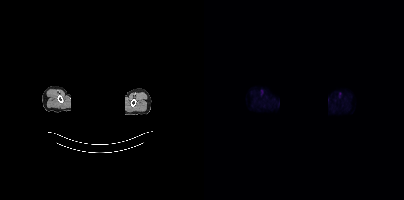
{"modality":"PSMA PET/CT","view":"axial","tracer":"18F","image_size":[404,200],"boxes_on":"pet_panel","coord_format":"x0,y0,x1,y1","psma_avid_lesions":false,"de-identification":"head region blacked out before release"}